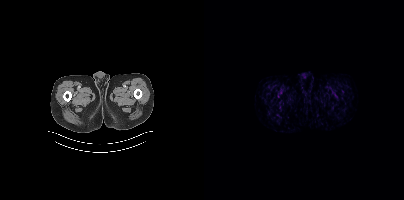
{"modality":"PSMA PET/CT","view":"axial","tracer":"18F","image_size":[404,200],"boxes_on":"pet_panel","coord_format":"x0,y0,x1,y1","psma_avid_lesions":false}